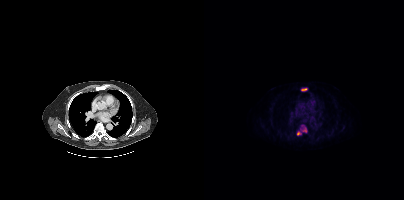
{"modality":"PSMA PET/CT","view":"axial","tracer":"[18F]PSMA-1007","image_size":[404,200],"boxes_on":"pet_panel","coord_format":"x0,y0,x1,y1","lesion_bboxes":[[297,131,301,135],[301,88,306,90],[303,130,307,131]]}